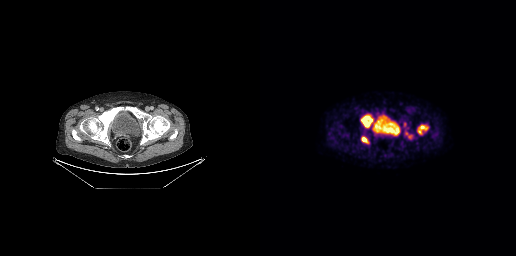
{"modality":"PSMA PET/CT","view":"axial","tracer":"18F","image_size":[516,256],"boxes_on":"pet_panel","coord_format":"x0,y0,x1,y1","lesion_bboxes":[[417,124,429,135],[361,115,372,127],[361,137,368,143],[403,121,407,127],[409,134,413,139]],"small_foci_centers":[[406,133]]}